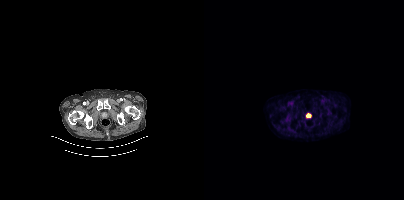
Left: CT. Right: PSMA PET, same axial level, 18F-PSMA tracer. PET matrix 200×200, 4.1 mm in-plane voxel size.
Coordinates are pixels of the whole 404×200 image, on the PET (right) panel. PSMA-avid tumor lesion bounding boxes:
| # | x0 | y0 | x1 | y1 |
|---|---|---|---|---|
| 1 | 306 | 113 | 310 | 117 |